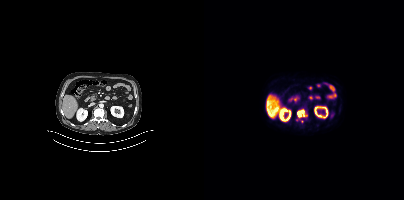
Coordinates are pixels of the whole 404×200 image, on the PET (right) panel. (showing 2 of 3 foci) PSMA-avid tumor lesion bounding box (x0,y0,x1,y1): [297,109,307,117]. Small PSMA-avid focus (2 to 4 PET voxels across) near (center x, center y): (301, 121).
modality: PSMA PET/CT | tracer: 18F-PSMA | view: axial | PET matrix: 200×200